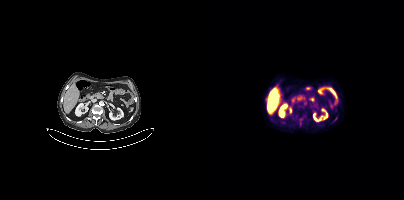
{"modality":"PSMA PET/CT","view":"axial","tracer":"18F","image_size":[404,200],"boxes_on":"pet_panel","coord_format":"x0,y0,x1,y1","partial":true,"lesion_bboxes":[]}